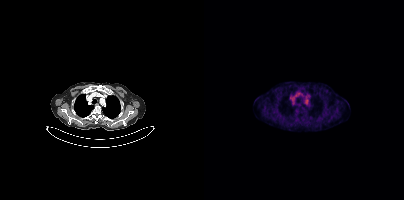
Technique: Two-panel axial: CT | PSMA PET, 18F-PSMA tracer. slice position z = -1142 mm. PET matrix 200×200, 4.1 mm in-plane voxel size.
Findings: No PSMA-avid tumor lesions on this slice.